Left: CT. Right: PSMA PET, same axial level, 18F tracer. Acquired on Siemens Biograph mCT Flow 20. PET matrix 200×200, 4.1 mm in-plane voxel size.
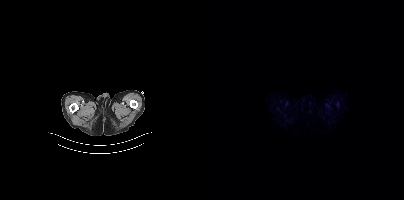
No PSMA-avid tumor lesions on this slice.